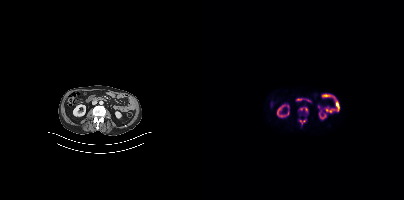
Coordinates are pixels of the whole 404×200 image, on the PET (right) panel. (showing 3 of 4 foci) Small PSMA-avid foci (2 to 4 PET voxels across) near (center x, center y): (306, 109), (300, 120), (303, 120).